Left: CT. Right: PSMA PET, same axial level, 18F tracer. Slice position z = -417 mm. PET matrix 256×256, 2.7 mm in-plane voxel size.
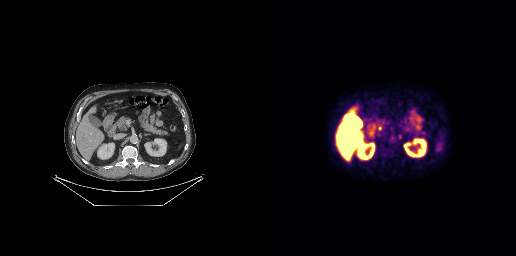
Coordinates are pixels of the whole 516×256 image, on the PET (right) panel. PSMA-avid tumor lesion bounding boxes:
| # | x0 | y0 | x1 | y1 |
|---|---|---|---|---|
| 1 | 398 | 134 | 401 | 139 |